Technique: Paired axial CT (left) and PSMA PET (right), [18F]PSMA-1007 tracer. acquired on Siemens Biograph mCT Flow 20. slice 316 of 431.
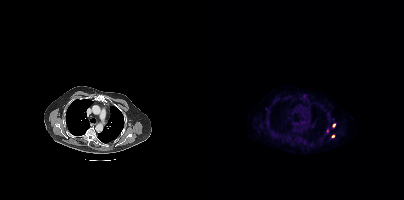
Findings: Coordinates are pixels of the whole 404×200 image, on the PET (right) panel. Small PSMA-avid foci (2 to 4 PET voxels across) near (center x, center y): (327, 131), (333, 136), (333, 125).